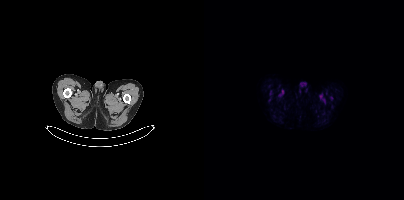
Negative for PSMA-avid disease on this slice.
modality: PSMA PET/CT | tracer: [18F]PSMA-1007 | view: axial